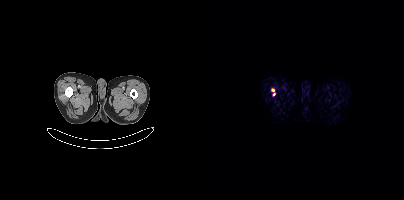
Coordinates are pixels of the whole 404×200 image, on the PET (right) panel. Small PSMA-avid foci (2 to 4 PET voxels across) near (center x, center y): (273, 90); (273, 94).